- Left: CT. Right: PSMA PET, same axial level, 68Ga-PSMA tracer
- acquired on GE Discovery 690
- PET matrix 256×256, 2.7 mm in-plane voxel size
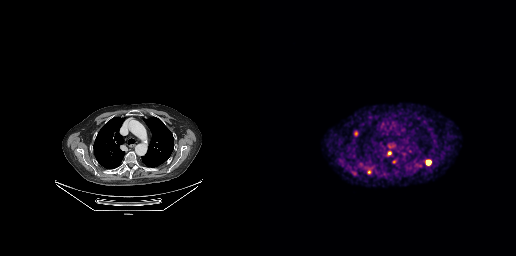
Findings: Coordinates are pixels of the whole 516×256 image, on the PET (right) panel. PSMA-avid tumor lesion bounding boxes (x0,y0,x1,y1): [354,131,358,136]; [367,169,371,174]; [426,160,430,164]; [352,172,356,175]. Small PSMA-avid foci (2 to 4 PET voxels across) near (center x, center y): (389, 152); (394, 161).